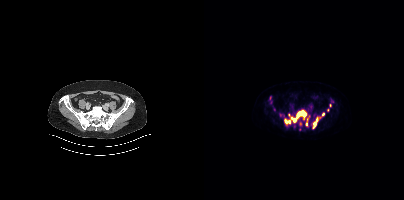
Left: CT. Right: PSMA PET, same axial level, 18F-PSMA tracer. Slice 111 of 444.
Coordinates are pixels of the whole 404×200 image, on the PET (right) panel. PSMA-avid tumor lesion bounding boxes (partial; 3 more foci not listed):
| # | x0 | y0 | x1 | y1 |
|---|---|---|---|---|
| 1 | 284 | 110 | 306 | 124 |
| 2 | 313 | 117 | 317 | 128 |
| 3 | 320 | 112 | 324 | 117 |
Small PSMA-avid foci (2 to 4 PET voxels across) near (center x, center y): (306, 124); (327, 110).